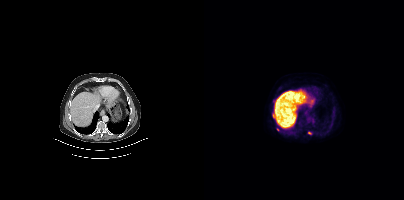
- Left: CT. Right: PSMA PET, same axial level, 18F-PSMA tracer
- acquired on Siemens Biograph mCT Flow 20
Findings: Coordinates are pixels of the whole 404×200 image, on the PET (right) panel. PSMA-avid tumor lesion bounding box (x0, y0)-(x1, y1): (272, 113)-(275, 118). Small PSMA-avid foci (2 to 4 PET voxels across) near (center x, center y): (309, 133) | (277, 129).